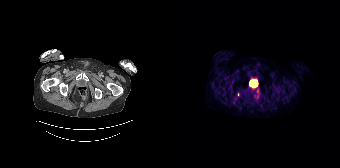
- Left: CT. Right: PSMA PET, same axial level, 68Ga tracer
- slice position z = -816 mm
- PET matrix 168×168, 4.1 mm in-plane voxel size
Findings: Only PSMA-avid lesion pieces thinner than 2 PET voxels on this slice (not listed).